modality: PSMA PET/CT | tracer: 18F-PSMA | view: axial | PET matrix: 200×200
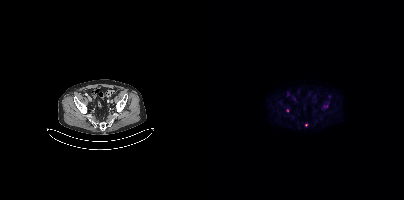
Coordinates are pixels of the whole 404×200 image, on the PET (right) panel. (showing 1 of 3 foci) Small PSMA-avid focus (2 to 4 PET voxels across) near (center x, center y): (306, 125).